Two-panel axial: CT | PSMA PET, 18F-PSMA tracer. PET matrix 200×200, 4.1 mm in-plane voxel size.
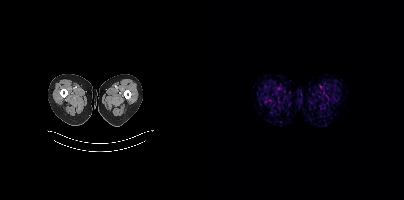
This slice has no annotated PSMA-avid lesion.